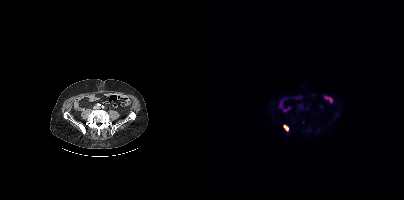
modality: PSMA PET/CT | tracer: 18F-PSMA | view: axial | PET matrix: 200×200
Coordinates are pixels of the whole 404×200 image, on the PET (right) panel. PSMA-avid tumor lesion bounding box (x0, y0)-(x1, y1): (283, 125)-(288, 130).